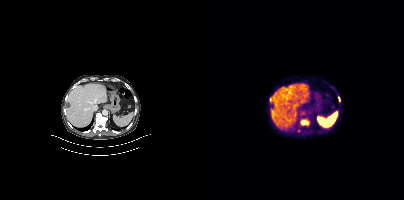
{"modality":"PSMA PET/CT","view":"axial","tracer":"[18F]PSMA-1007","image_size":[404,200],"boxes_on":"pet_panel","coord_format":"x0,y0,x1,y1","partial":true,"lesion_bboxes":[[301,119,309,126]],"small_foci_centers":[[270,99],[338,98]]}